- Paired axial CT (left) and PSMA PET (right), 18F tracer
- slice position z = -34 mm
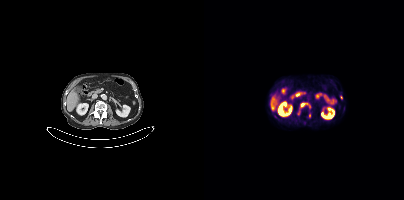
Findings: Coordinates are pixels of the whole 404×200 image, on the PET (right) panel. (showing 3 of 4 foci) PSMA-avid tumor lesion bounding box (x0,y0,x1,y1): [300,102,310,107]. Small PSMA-avid foci (2 to 4 PET voxels across) near (center x, center y): (341, 97), (298, 112).